Two-panel axial: CT | PSMA PET, [18F]PSMA-1007 tracer. Acquired on Siemens Biograph mCT Flow 20. PET matrix 200×200, 4.1 mm in-plane voxel size.
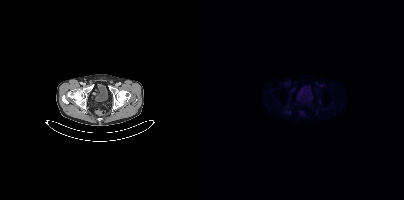
Only PSMA-avid lesion pieces thinner than 2 PET voxels on this slice (not listed).